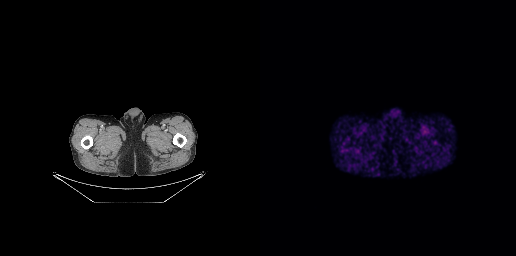
Paired axial CT (left) and PSMA PET (right), 68Ga-PSMA tracer. Acquired on GE Discovery 690. Slice position z = -978 mm. PET matrix 256×256, 2.7 mm in-plane voxel size. Negative for PSMA-avid disease on this slice.